Technique: Paired axial CT (left) and PSMA PET (right), 68Ga-PSMA tracer. slice 122 of 263.
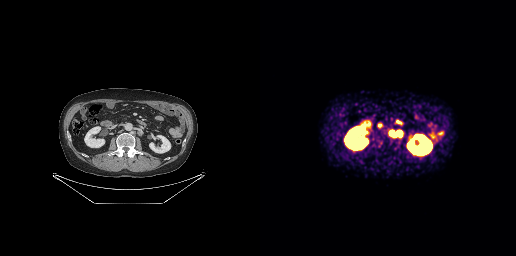
Findings: Coordinates are pixels of the whole 516×256 image, on the PET (right) panel. PSMA-avid tumor lesion bounding boxes (x0,y0,x1,y1): [390,131,395,135] [398,131,401,135].